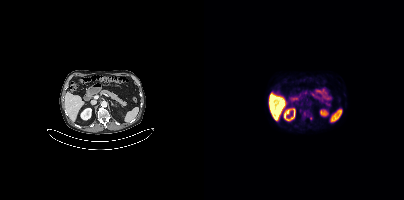
{"modality":"PSMA PET/CT","view":"axial","tracer":"[18F]PSMA-1007","image_size":[404,200],"boxes_on":"pet_panel","coord_format":"x0,y0,x1,y1","lesion_bboxes":[[302,112,306,116]],"small_foci_centers":[[310,118]]}